- Paired axial CT (left) and PSMA PET (right), 18F-PSMA tracer
- acquired on Siemens Biograph mCT Flow 20
- PET matrix 200×200, 4.1 mm in-plane voxel size
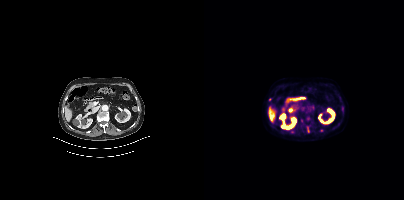
Findings: Coordinates are pixels of the whole 404×200 image, on the PET (right) panel. (showing 4 of 5 foci) PSMA-avid tumor lesion bounding box (x1, y1, x2, y2): x1=307 y1=127 x2=308 y2=131. Small PSMA-avid foci (2 to 4 PET voxels across) near (center x, center y): (321, 130); (291, 132); (342, 108).